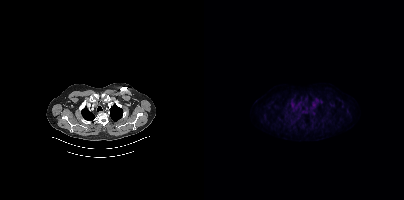
- Two-panel axial: CT | PSMA PET, [18F]PSMA-1007 tracer
- slice 357 of 442
- PET matrix 200×200, 4.1 mm in-plane voxel size
Findings: No tumor lesions annotated on this slice.